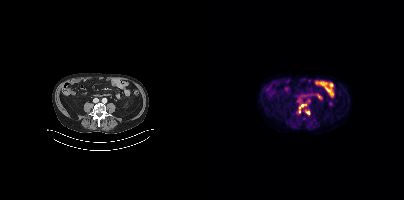
{"modality":"PSMA PET/CT","view":"axial","tracer":"[18F]PSMA-1007","image_size":[404,200],"boxes_on":"pet_panel","coord_format":"x0,y0,x1,y1","lesion_bboxes":[[298,104,306,113],[305,110,310,114]]}